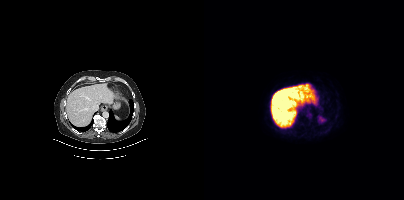
This slice has no annotated PSMA-avid lesion. Two-panel axial: CT | PSMA PET, 18F tracer. Acquired on Siemens Biograph mCT Flow 20.